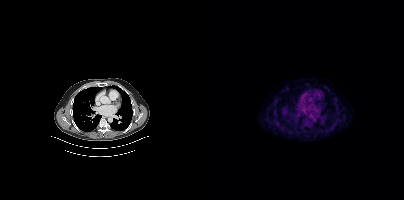
{"image_size":[404,200],"boxes_on":"pet_panel","coord_format":"x0,y0,x1,y1","psma_avid_lesions":false,"modality":"PSMA PET/CT","view":"axial","tracer":"18F-PSMA"}